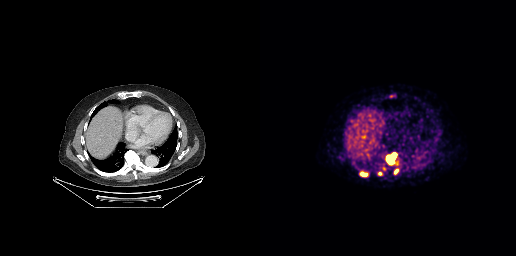
{"image_size":[516,256],"boxes_on":"pet_panel","coord_format":"x0,y0,x1,y1","lesion_bboxes":[[386,152,397,164],[360,172,367,176],[394,169,398,174],[382,165,386,170],[378,172,382,175],[389,95,395,97]],"modality":"PSMA PET/CT","view":"axial","tracer":"68Ga-PSMA"}